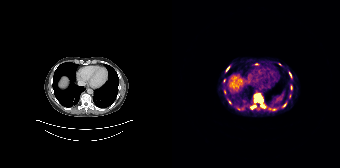
Coordinates are pixels of the whole 340×168 image, on the PET (right) panel. (showing 10 of 13 foci) PSMA-avid tumor lesion bounding boxes (x0,y0,x1,y1): [254,94,265,107], [251,105,255,108], [228,100,231,104], [226,66,229,71], [289,72,291,77]. Small PSMA-avid foci (2 to 4 PET voxels across) near (center x, center y): (274, 109), (284, 104), (256, 63), (291, 87), (224, 91).
modality: PSMA PET/CT | tracer: [68Ga]Ga-PSMA-11 | view: axial | PET matrix: 168×168